Left: CT. Right: PSMA PET, same axial level, 68Ga tracer.
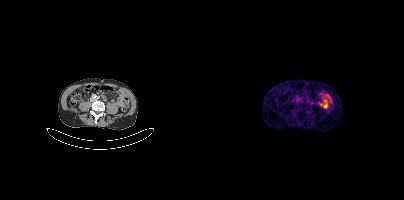
This slice has no annotated PSMA-avid lesion.